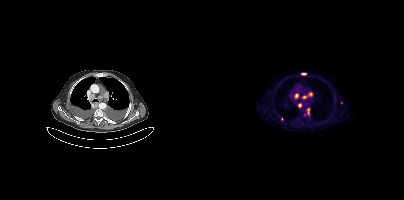
Coordinates are pixels of the whole 404×200 image, on the PET (right) panel. PSMA-avid tumor lesion bounding boxes:
| # | x0 | y0 | x1 | y1 |
|---|---|---|---|---|
| 1 | 295 | 94 | 298 | 98 |
| 2 | 309 | 92 | 312 | 96 |
| 3 | 301 | 73 | 306 | 75 |
| 4 | 298 | 103 | 301 | 107 |
| 5 | 302 | 96 | 306 | 98 |
| 6 | 307 | 109 | 309 | 114 |
Small PSMA-avid foci (2 to 4 PET voxels across) near (center x, center y): (341, 102); (281, 119).
Two-panel axial: CT | PSMA PET, [18F]PSMA-1007 tracer. Acquired on Siemens Biograph mCT Flow 20.